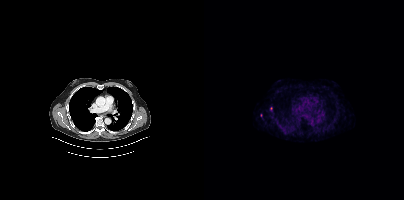
Only PSMA-avid lesion pieces thinner than 2 PET voxels on this slice (not listed).